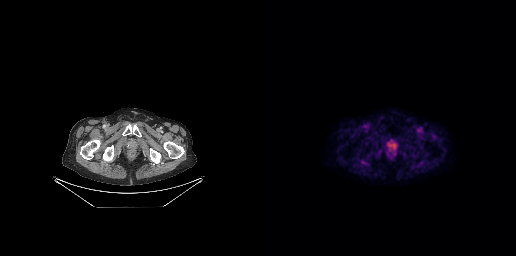
modality: PSMA PET/CT | tracer: 18F-PSMA | view: axial
Negative for PSMA-avid disease on this slice.